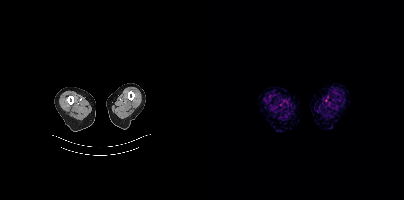
modality: PSMA PET/CT | tracer: 18F-PSMA | view: axial
Negative for PSMA-avid disease on this slice.